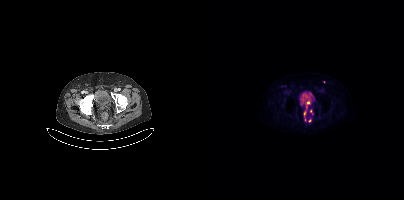
{"modality":"PSMA PET/CT","view":"axial","tracer":"[18F]PSMA-1007","image_size":[404,200],"boxes_on":"pet_panel","coord_format":"x0,y0,x1,y1","partial":true,"lesion_bboxes":[[304,111,305,115]],"small_foci_centers":[[310,111],[309,120]]}